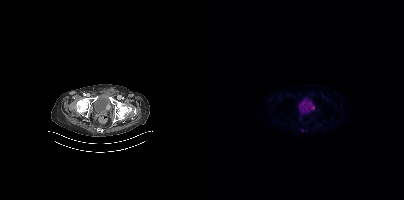
{"modality":"PSMA PET/CT","view":"axial","tracer":"18F","image_size":[404,200],"boxes_on":"pet_panel","coord_format":"x0,y0,x1,y1","partial":true,"lesion_bboxes":[],"small_foci_centers":[[312,107],[306,130]]}